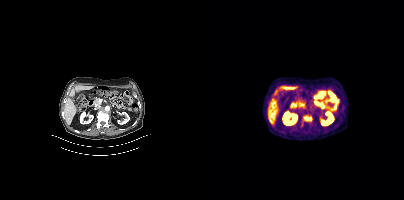
Coordinates are pixels of the whole 404×200 image, on the PET (right) panel. PSMA-avid tumor lesion bounding box (x0, y0)-(x1, y1): (304, 116)-(311, 120).